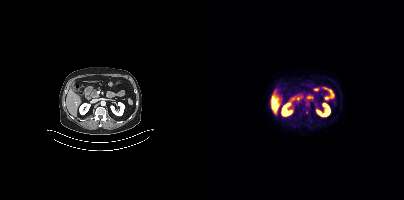
Coordinates are pixels of the whole 404×200 image, on the PET (right) panel. Small PSMA-avid focus (2 to 4 PET voxels across) near (center x, center y): (307, 112).